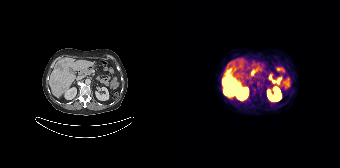
Findings: Coordinates are pixels of the whole 340×168 image, on the PET (right) panel. PSMA-avid tumor lesion bounding boxes (x0, y0)-(x1, y1): (222, 75)-(240, 96) / (228, 68)-(231, 72).
- Two-panel axial: CT | PSMA PET, [68Ga]Ga-PSMA-11 tracer
- slice 80 of 165
- PET matrix 168×168, 4.1 mm in-plane voxel size